Paired axial CT (left) and PSMA PET (right), [18F]PSMA-1007 tracer. Acquired on Siemens Biograph mCT Flow 20. PET matrix 200×200, 4.1 mm in-plane voxel size.
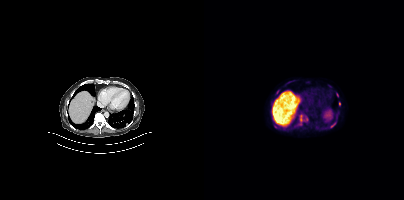
Coordinates are pixels of the whole 404×200 image, on the PET (right) panel. PSMA-avid tumor lesion bounding boxes (partial; 2 more foci not listed):
| # | x0 | y0 | x1 | y1 |
|---|---|---|---|---|
| 1 | 297 | 116 | 302 | 125 |
| 2 | 330 | 121 | 336 | 127 |
| 3 | 274 | 125 | 279 | 128 |
Small PSMA-avid foci (2 to 4 PET voxels across) near (center x, center y): (277, 91); (339, 103).